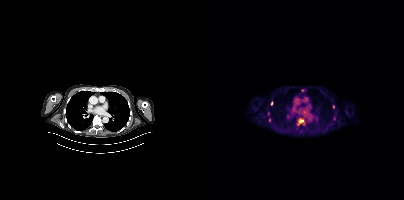
Two-panel axial: CT | PSMA PET, 18F-PSMA tracer. Acquired on Siemens Biograph mCT Flow 20. Slice position z = -523 mm. Coordinates are pixels of the whole 404×200 image, on the PET (right) panel. (showing 5 of 6 foci) PSMA-avid tumor lesion bounding box (x0, y0)-(x1, y1): (299, 119)-(303, 122). Small PSMA-avid foci (2 to 4 PET voxels across) near (center x, center y): (269, 120) | (271, 103) | (333, 106) | (302, 90).